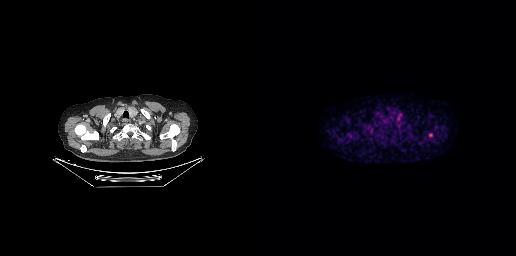
Paired axial CT (left) and PSMA PET (right), [18F]PSMA-1007 tracer. Slice position z = -115 mm. Coordinates are pixels of the whole 516×256 image, on the PET (right) panel. Small PSMA-avid focus (2 to 4 PET voxels across) near (center x, center y): (430, 134).